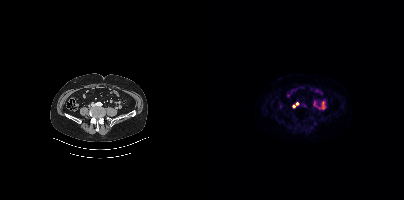
Coordinates are pixels of the whole 404×200 image, on the PET (right) panel. Small PSMA-avid foci (2 to 4 PET voxels across) near (center x, center y): (293, 106); (297, 103). Left: CT. Right: PSMA PET, same axial level, [18F]PSMA-1007 tracer. Acquired on Siemens Biograph mCT Flow 20. PET matrix 200×200, 4.1 mm in-plane voxel size.